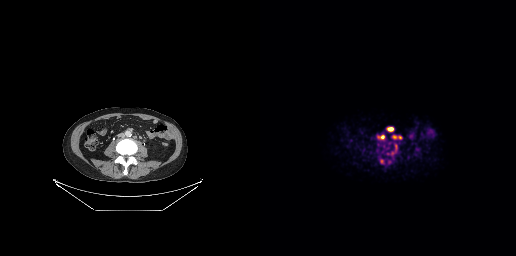
{"modality":"PSMA PET/CT","view":"axial","tracer":"68Ga","image_size":[516,256],"boxes_on":"pet_panel","coord_format":"x0,y0,x1,y1","lesion_bboxes":[[392,135,402,139],[378,135,384,139],[379,158,383,163],[389,151,394,155]],"small_foci_centers":[[390,129]]}